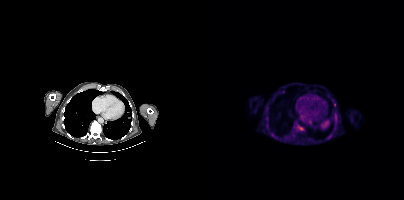
Technique: Two-panel axial: CT | PSMA PET, [18F]PSMA-1007 tracer. PET matrix 200×200, 4.1 mm in-plane voxel size.
Findings: Coordinates are pixels of the whole 404×200 image, on the PET (right) panel. PSMA-avid tumor lesion bounding box (x0, y0)-(x1, y1): (298, 126)-(303, 130). Small PSMA-avid focus (2 to 4 PET voxels across) near (center x, center y): (334, 104).